Two-panel axial: CT | PSMA PET, 68Ga-PSMA tracer. Slice position z = -1151 mm. PET matrix 200×200, 4.1 mm in-plane voxel size.
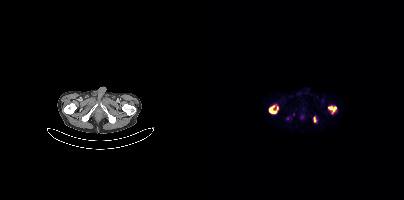
Coordinates are pixels of the whole 404×200 image, on the PET (right) panel. PSMA-avid tumor lesion bounding boxes (x0, y0)-(x1, y1): (328, 106)-(336, 113) / (269, 106)-(275, 112) / (313, 117)-(316, 122). Small PSMA-avid focus (2 to 4 PET voxels across) near (center x, center y): (277, 108).